Paired axial CT (left) and PSMA PET (right), 18F tracer. PET matrix 200×200, 4.1 mm in-plane voxel size.
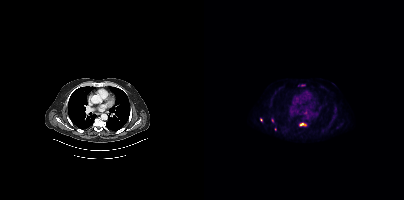
Coordinates are pixels of the whole 404×200 image, on the PET (right) panel. (showing 4 of 6 foci) PSMA-avid tumor lesion bounding box (x0,y0,x1,y1): [299,123,305,126]. Small PSMA-avid foci (2 to 4 PET voxels across) near (center x, center y): (305, 112), (272, 120), (275, 129).